Two-panel axial: CT | PSMA PET, 18F-PSMA tracer. PET matrix 168×168, 4.1 mm in-plane voxel size.
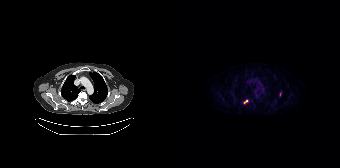
Coordinates are pixels of the whole 340×168 image, on the PET (right) panel. PSMA-avid tumor lesion bounding boxes (x1, y1, x2, y2): x1=243 y1=99 x2=248 y2=104 / x1=279 y1=92 x2=281 y2=96.